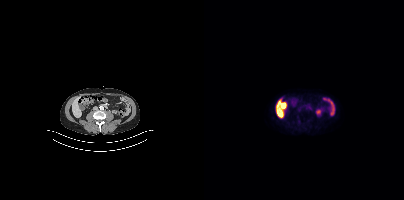
Left: CT. Right: PSMA PET, same axial level, 18F-PSMA tracer. PET matrix 200×200, 4.1 mm in-plane voxel size. No PSMA-avid tumor lesions on this slice.